modality: PSMA PET/CT | tracer: [68Ga]Ga-PSMA-11 | view: axial | PET matrix: 168×168
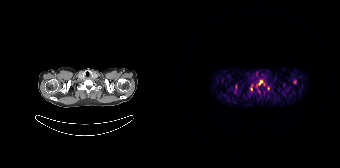
Coordinates are pixels of the whole 340×168 image, on the PET (right) panel. (showing 4 of 6 foci) PSMA-avid tumor lesion bounding box (x1, y1, x2, y2): x1=258 y1=80 x2=262 y2=85. Small PSMA-avid foci (2 to 4 PET voxels across) near (center x, center y): (295, 82) / (251, 89) / (268, 88).